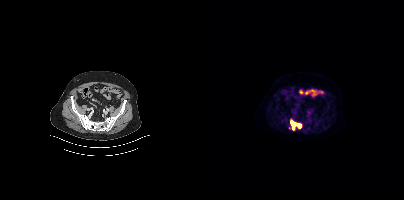
modality: PSMA PET/CT | tracer: 18F-PSMA | view: axial | PET matrix: 200×200
Coordinates are pixels of the whole 404×200 image, on the PET (right) panel. (showing 1 of 2 foci) PSMA-avid tumor lesion bounding box (x1, y1, x2, y2): x1=290 y1=119 x2=301 y2=130.